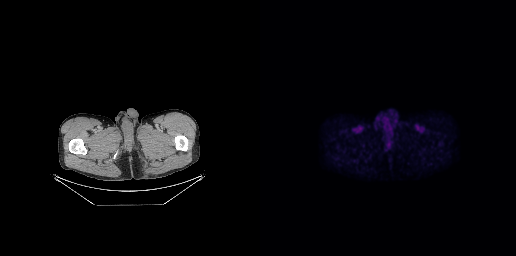
Left: CT. Right: PSMA PET, same axial level, 18F tracer. Slice 23 of 263. PET matrix 256×256, 2.7 mm in-plane voxel size. No tumor lesions annotated on this slice.